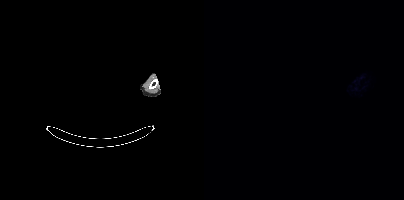
Technique: Left: CT. Right: PSMA PET, same axial level, 18F tracer.
Note: A rectangle over the head was blacked out to remove identifiable facial features.
Findings: This slice has no annotated PSMA-avid lesion.